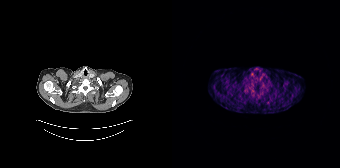
Technique: Left: CT. Right: PSMA PET, same axial level, 68Ga-PSMA tracer.
Findings: Only PSMA-avid lesion pieces thinner than 2 PET voxels on this slice (not listed).